- Two-panel axial: CT | PSMA PET, 18F tracer
- acquired on Siemens Biograph mCT Flow 20
- slice 109 of 466
- PET matrix 200×200, 4.1 mm in-plane voxel size
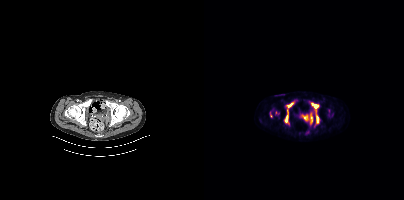
Findings: Coordinates are pixels of the whole 404×200 image, on the PET (right) panel. (showing 6 of 9 foci) PSMA-avid tumor lesion bounding boxes (x1, y1, x2, y2): x1=311 y1=103 x2=318 y2=108 | x1=284 y1=113 x2=288 y2=122 | x1=316 y1=114 x2=319 y2=123 | x1=287 y1=102 x2=293 y2=107. Small PSMA-avid foci (2 to 4 PET voxels across) near (center x, center y): (277, 112) | (305, 118).